Technique: Paired axial CT (left) and PSMA PET (right), 18F tracer. acquired on Siemens Biograph mCT Flow 20.
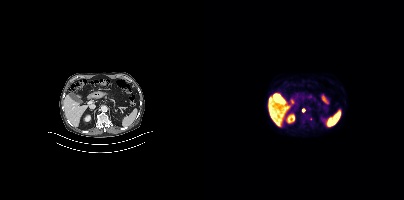
Findings: Coordinates are pixels of the whole 404×200 image, on the PET (right) panel. (showing 1 of 2 foci) Small PSMA-avid focus (2 to 4 PET voxels across) near (center x, center y): (303, 110).